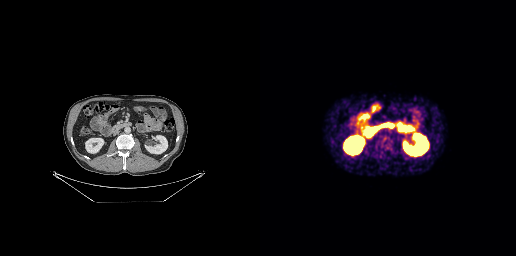
Coordinates are pixels of the whole 516×256 image, on the PET (right) panel. PSMA-avid tumor lesion bounding box (x1, y1, x2, y2): x1=381 y1=141 x2=389 y2=150. Two-panel axial: CT | PSMA PET, [18F]PSMA-1007 tracer. Slice position z = -510 mm.